modality: PSMA PET/CT | tracer: 18F | view: axial
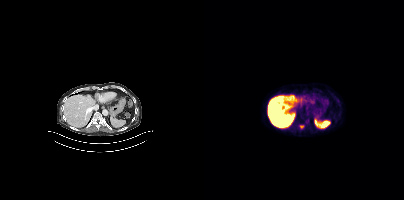
Coordinates are pixels of the whole 404×200 image, on the PET (right) panel. (showing 1 of 2 foci) Small PSMA-avid focus (2 to 4 PET voxels across) near (center x, center y): (301, 126).